- Left: CT. Right: PSMA PET, same axial level, [68Ga]Ga-PSMA-11 tracer
- slice 220 of 373
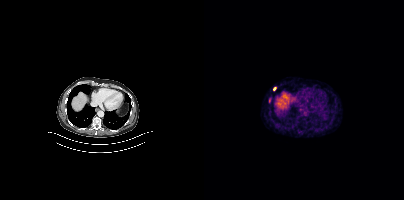
Findings: Coordinates are pixels of the whole 404×200 image, on the PET (right) panel. (showing 1 of 2 foci) Small PSMA-avid focus (2 to 4 PET voxels across) near (center x, center y): (269, 100).